Two-panel axial: CT | PSMA PET, [18F]PSMA-1007 tracer. Acquired on Siemens Biograph mCT Flow 20. PET matrix 200×200, 4.1 mm in-plane voxel size. Face de-identified by blanking a block of the head.
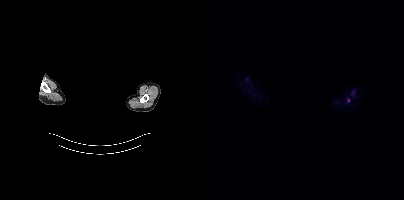
Coordinates are pixels of the whole 404×200 image, on the PET (right) panel. Small PSMA-avid focus (2 to 4 PET voxels across) near (center x, center y): (348, 99).